Technique: Left: CT. Right: PSMA PET, same axial level, 18F-PSMA tracer.
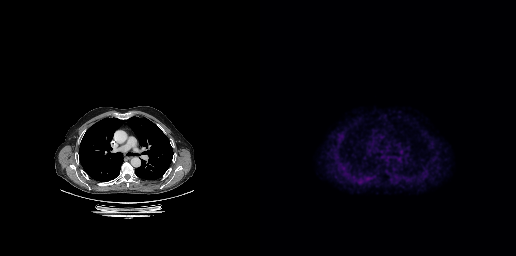
Findings: No tumor lesions annotated on this slice.